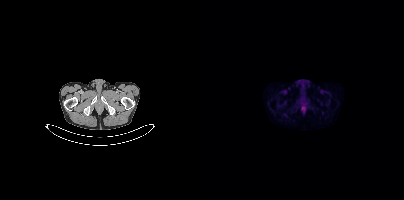
modality: PSMA PET/CT | tracer: 18F | view: axial | PET matrix: 200×200
Negative for PSMA-avid disease on this slice.